Technique: Two-panel axial: CT | PSMA PET, 18F-PSMA tracer. acquired on Siemens Biograph mCT Flow 20. PET matrix 200×200, 4.1 mm in-plane voxel size.
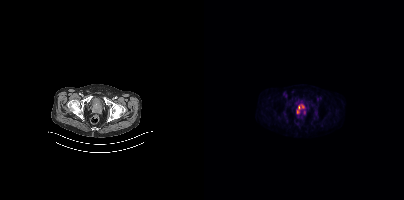
Findings: Coordinates are pixels of the whole 404×200 image, on the PET (right) panel. PSMA-avid tumor lesion bounding box (x0,y0,x1,y1): [297,105,300,113]. Small PSMA-avid focus (2 to 4 PET voxels across) near (center x, center y): (303, 106).